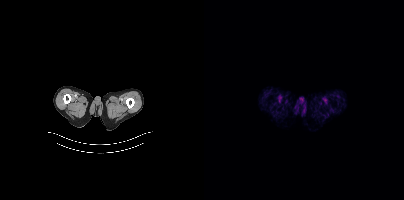
Technique: Left: CT. Right: PSMA PET, same axial level, 18F tracer. acquired on Siemens Biograph mCT Flow 20. PET matrix 200×200, 4.1 mm in-plane voxel size.
Findings: This slice has no annotated PSMA-avid lesion.